Left: CT. Right: PSMA PET, same axial level, 18F-PSMA tracer. PET matrix 200×200, 4.1 mm in-plane voxel size.
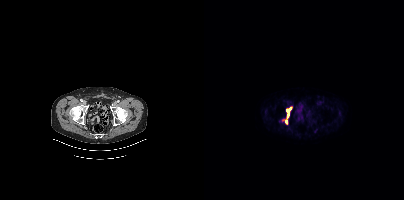
Coordinates are pixels of the whole 404×200 image, on the PET (right) panel. PSMA-avid tumor lesion bounding boxes:
| # | x0 | y0 | x1 | y1 |
|---|---|---|---|---|
| 1 | 282 | 107 | 291 | 123 |